Head region blanked for anonymization (face removed).
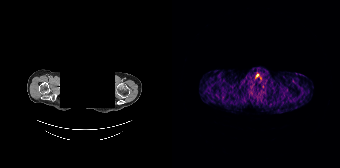
No PSMA-avid tumor lesions on this slice.